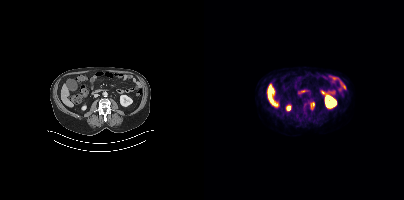
Coordinates are pixels of the whole 404×200 image, on the PET (right) panel. PSMA-avid tumor lesion bounding box (x0, y0)-(x1, y1): (311, 102)-(314, 108).